Two-panel axial: CT | PSMA PET, 18F tracer. Acquired on Siemens Biograph mCT Flow 20.
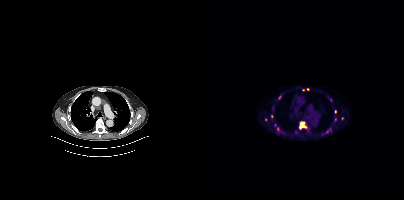
Coordinates are pixels of the whole 404×200 image, on the PET (right) panel. PSMA-avid tumor lesion bounding boxes (partial; 1 more focus not listed):
| # | x0 | y0 | x1 | y1 |
|---|---|---|---|---|
| 1 | 300 | 122 | 305 | 128 |
Small PSMA-avid foci (2 to 4 PET voxels across) near (center x, center y): (307, 89); (335, 111); (271, 116); (277, 128); (303, 89); (342, 118); (265, 119).